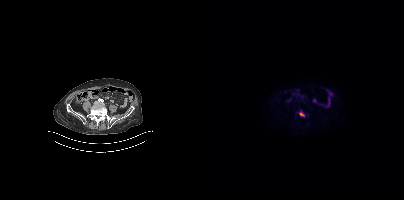
Coordinates are pixels of the whole 404×200 image, on the PET (right) panel. PSMA-avid tumor lesion bounding box (x0, y0)-(x1, y1): (299, 111)-(304, 116).
modality: PSMA PET/CT | tracer: 18F-PSMA | view: axial